Head region blanked for anonymization (face removed). Left: CT. Right: PSMA PET, same axial level, 18F tracer. Acquired on GE Discovery 690.
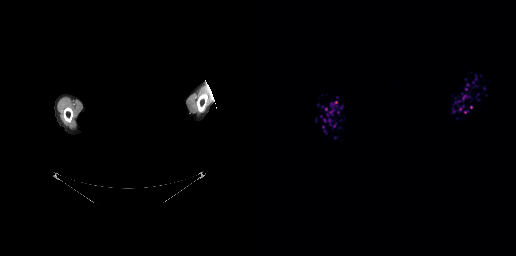
Negative for PSMA-avid disease on this slice.